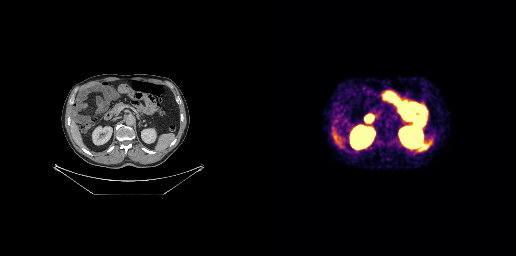
Paired axial CT (left) and PSMA PET (right), 68Ga tracer. Acquired on GE Discovery 690. Slice position z = -595 mm. PET matrix 256×256, 2.7 mm in-plane voxel size. Negative for PSMA-avid disease on this slice.